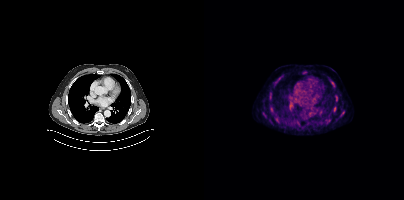
{"modality":"PSMA PET/CT","view":"axial","tracer":"18F","image_size":[404,200],"boxes_on":"pet_panel","coord_format":"x0,y0,x1,y1","partial":true,"lesion_bboxes":[[330,81,334,84]],"small_foci_centers":[[336,98],[282,75]]}